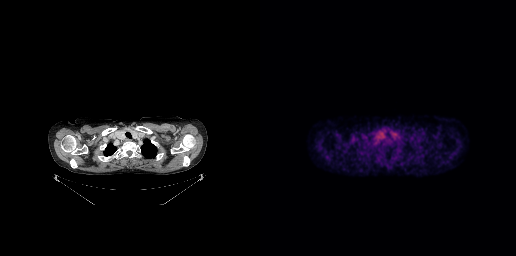
Two-panel axial: CT | PSMA PET, 18F tracer. Acquired on GE Discovery 690. Negative for PSMA-avid disease on this slice.